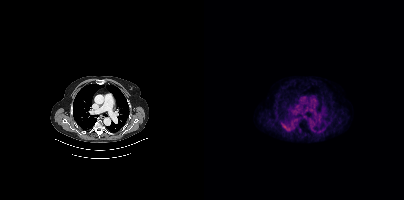
No PSMA-avid tumor lesions on this slice. Two-panel axial: CT | PSMA PET, 18F-PSMA tracer. PET matrix 200×200, 4.1 mm in-plane voxel size.